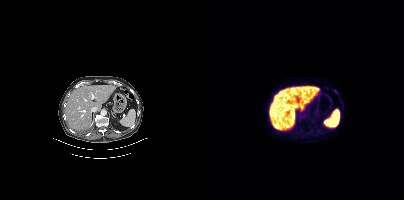
Technique: Left: CT. Right: PSMA PET, same axial level, 18F tracer. slice 222 of 429.
Findings: Coordinates are pixels of the whole 404×200 image, on the PET (right) panel. Small PSMA-avid focus (2 to 4 PET voxels across) near (center x, center y): (335, 91).